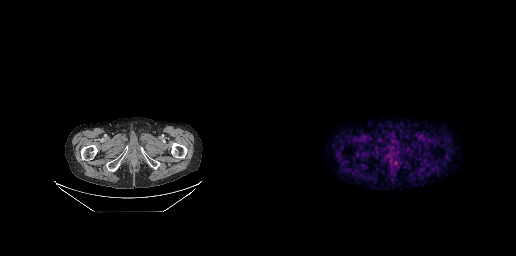
Negative for PSMA-avid disease on this slice.